Two-panel axial: CT | PSMA PET, 68Ga tracer. Slice position z = -818 mm. PET matrix 256×256, 2.7 mm in-plane voxel size.
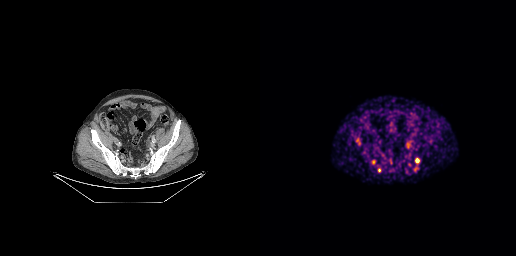
Coordinates are pixels of the whole 516×256 image, on the PET (right) panel. (showing 3 of 4 foci) PSMA-avid tumor lesion bounding box (x1, y1, x2, y2): x1=415 y1=158 x2=419 y2=162. Small PSMA-avid foci (2 to 4 PET voxels across) near (center x, center y): (379, 170); (364, 152).